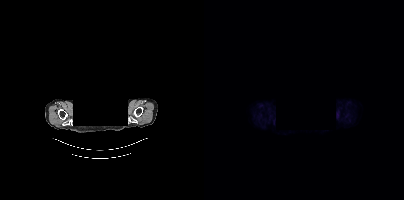
{"modality":"PSMA PET/CT","view":"axial","tracer":"18F-PSMA","image_size":[404,200],"boxes_on":"pet_panel","coord_format":"x0,y0,x1,y1","psma_avid_lesions":false,"redaction":"head region blanked (face removed)"}